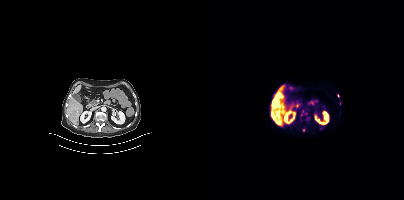
Coordinates are pixels of the whole 404×200 image, on the PET (right) panel. (showing 2 of 3 foci) PSMA-avid tumor lesion bounding box (x0,y0,x1,y1): [272,99,278,106]. Small PSMA-avid focus (2 to 4 PET voxels across) near (center x, center y): (338, 95).
modality: PSMA PET/CT | tracer: 18F-PSMA | view: axial | PET matrix: 200×200